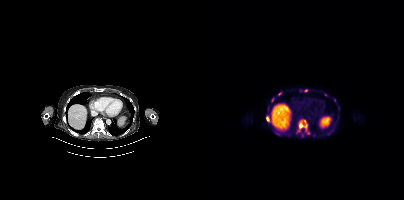
Coordinates are pixels of the whole 404×200 image, on the PET (right) panel. (showing 9 of 10 foci) PSMA-avid tumor lesion bounding boxes (x1, y1, x2, y2): x1=296 y1=120 x2=310 y2=137 / x1=266 y1=116 x2=269 y2=121. Small PSMA-avid foci (2 to 4 PET voxels across) near (center x, center y): (305, 90) / (279, 93) / (325, 94) / (272, 99) / (314, 135) / (334, 100) / (279, 134).